Two-panel axial: CT | PSMA PET, 18F-PSMA tracer. Acquired on Siemens Biograph mCT Flow 20. PET matrix 200×200, 4.1 mm in-plane voxel size.
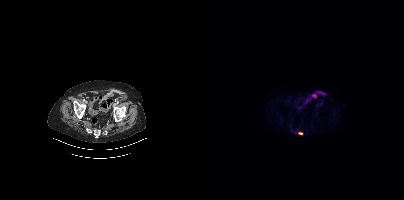
Coordinates are pixels of the whole 404×200 image, on the PET (right) panel. PSMA-avid tumor lesion bounding boxes:
| # | x0 | y0 | x1 | y1 |
|---|---|---|---|---|
| 1 | 298 | 132 | 303 | 135 |